Two-panel axial: CT | PSMA PET, 18F tracer. Slice position z = -946 mm. PET matrix 200×200, 4.1 mm in-plane voxel size.
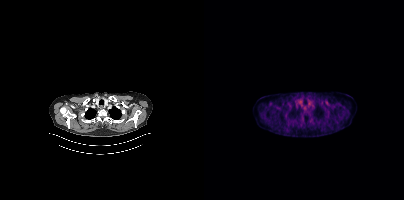
Negative for PSMA-avid disease on this slice.